Technique: Paired axial CT (left) and PSMA PET (right), 18F-PSMA tracer. slice position z = -573 mm.
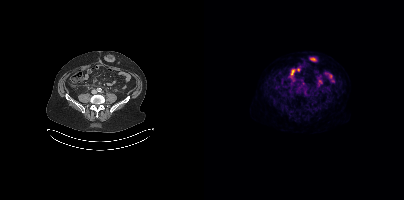
Findings: Coordinates are pixels of the whole 404×200 image, on the PET (right) panel. PSMA-avid tumor lesion bounding box (x1, y1, x2, y2): x1=303 y1=90 x2=307 y2=95.